modality: PSMA PET/CT | tracer: 18F | view: axial | PET matrix: 200×200
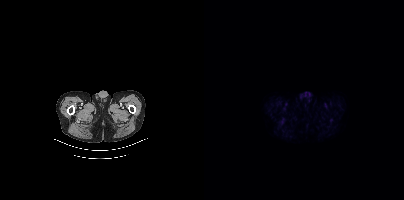
Negative for PSMA-avid disease on this slice.